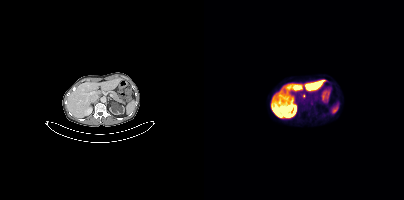
Coordinates are pixels of the whole 404×200 image, on the PET (right) panel. Small PSMA-avid focus (2 to 4 PET voxels across) near (center x, center y): (303, 95).